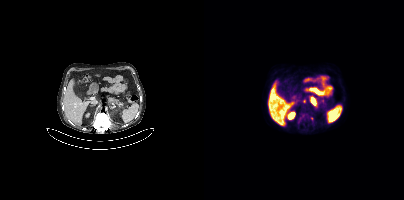
{"modality":"PSMA PET/CT","view":"axial","tracer":"18F-PSMA","image_size":[404,200],"boxes_on":"pet_panel","coord_format":"x0,y0,x1,y1","lesion_bboxes":[[297,119,301,123]],"small_foci_centers":[[302,116],[304,101],[322,100],[311,118]]}